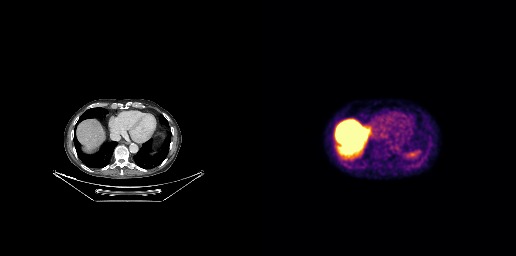
Negative for PSMA-avid disease on this slice. Two-panel axial: CT | PSMA PET, 18F-PSMA tracer.